Technique: Left: CT. Right: PSMA PET, same axial level, [68Ga]Ga-PSMA-11 tracer. acquired on Siemens Biograph mCT Flow 20. slice position z = -1602 mm. PET matrix 200×200, 4.1 mm in-plane voxel size.
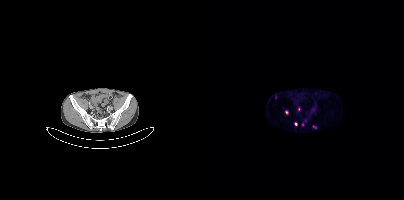
Findings: Coordinates are pixels of the whole 404×200 image, on the PET (right) panel. Small PSMA-avid foci (2 to 4 PET voxels across) near (center x, center y): (286, 112) / (296, 123) / (298, 109) / (302, 124) / (275, 96) / (305, 120).